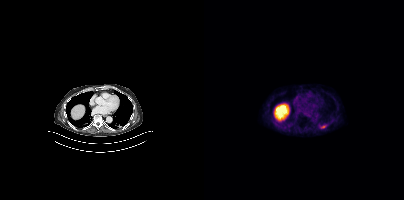
{"image_size":[404,200],"boxes_on":"pet_panel","coord_format":"x0,y0,x1,y1","lesion_bboxes":[[320,125,326,128]],"modality":"PSMA PET/CT","view":"axial","tracer":"18F-PSMA"}